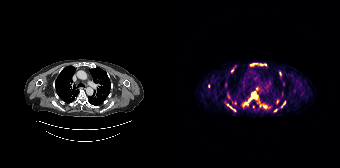
modality: PSMA PET/CT | tracer: [68Ga]Ga-PSMA-11 | view: axial
Coordinates are pixels of the whole 340×168 image, on the PET (right) panel. (showing 13 of 21 foci) PSMA-avid tumor lesion bounding boxes (x0,y0,x1,y1): [245,91,257,104], [264,105,270,108], [227,93,229,98], [230,107,235,110]. Small PSMA-avid foci (2 to 4 PET voxels across) near (center x, center y): (280, 73), (265, 65), (251, 64), (284, 102), (261, 64), (232, 70), (208, 86), (275, 110), (256, 88).